modality: PSMA PET/CT | tracer: [18F]PSMA-1007 | view: axial
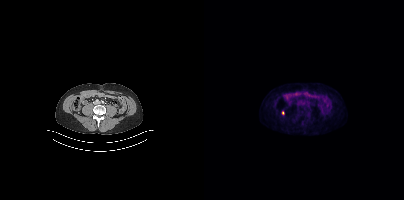
Only PSMA-avid lesion pieces thinner than 2 PET voxels on this slice (not listed).